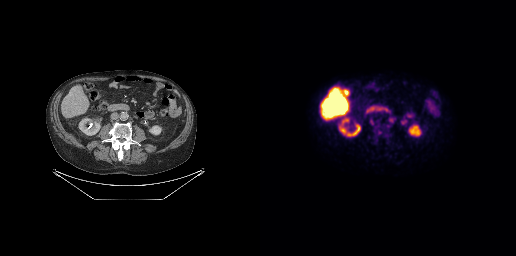
Findings: Coordinates are pixels of the whole 516×256 image, on the PET (right) panel. (showing 2 of 3 foci) PSMA-avid tumor lesion bounding box (x0,y0,x1,y1): [389,119,393,122]. Small PSMA-avid focus (2 to 4 PET voxels across) near (center x, center y): (380, 132).
- Left: CT. Right: PSMA PET, same axial level, 18F tracer
- acquired on GE Discovery 690